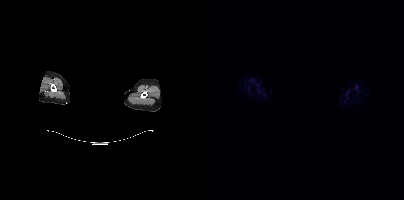
Left: CT. Right: PSMA PET, same axial level, 18F tracer. Slice 420 of 435. PET matrix 200×200, 4.1 mm in-plane voxel size. A rectangle over the head was blacked out to remove identifiable facial features. No tumor lesions annotated on this slice.